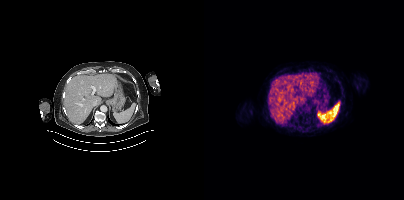
No PSMA-avid tumor lesions on this slice.